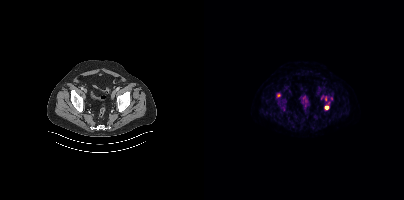
Technique: Paired axial CT (left) and PSMA PET (right), 18F tracer. slice position z = -802 mm.
Findings: Coordinates are pixels of the whole 404×200 image, on the PET (right) panel. PSMA-avid tumor lesion bounding box (x1, y1, x2, y2): x1=277 y1=93 x2=280 y2=97. Small PSMA-avid foci (2 to 4 PET voxels across) near (center x, center y): (326, 107); (322, 97); (325, 99).